- Paired axial CT (left) and PSMA PET (right), 18F tracer
- acquired on Siemens Biograph mCT Flow 20
- PET matrix 200×200, 4.1 mm in-plane voxel size
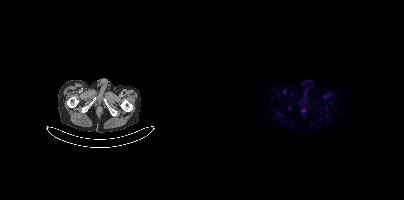
Findings: This slice has no annotated PSMA-avid lesion.